- Paired axial CT (left) and PSMA PET (right), 18F tracer
- PET matrix 200×200, 4.1 mm in-plane voxel size
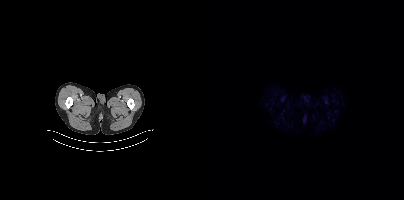
Findings: No tumor lesions annotated on this slice.